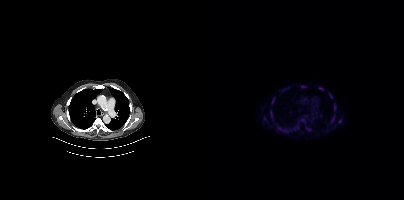
Findings: Coordinates are pixels of the whole 404×200 image, on the PET (right) panel. (showing 12 of 17 foci) PSMA-avid tumor lesion bounding boxes (x1, y1, x2, y2): x1=331 y1=115 x2=335 y2=123 / x1=270 y1=110 x2=272 y2=118 / x1=271 y1=97 x2=275 y2=103 / x1=278 y1=127 x2=282 y2=130 / x1=319 y1=87 x2=323 y2=90 / x1=334 y1=105 x2=335 y2=110 / x1=329 y1=93 x2=332 y2=97 / x1=301 y1=119 x2=305 y2=122 / x1=306 y1=128 x2=310 y2=130. Small PSMA-avid foci (2 to 4 PET voxels across) near (center x, center y): (339, 121) / (303, 86) / (264, 118).
Technique: Paired axial CT (left) and PSMA PET (right), 18F tracer. PET matrix 200×200, 4.1 mm in-plane voxel size.